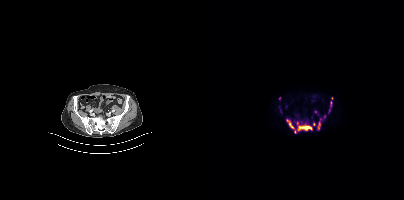
Coordinates are pixels of the whole 404×200 image, on the PET (right) panel. (showing 5 of 7 foci) PSMA-avid tumor lesion bounding boxes (x0, y0)-(x1, y1): (297, 122)-(312, 130) | (286, 119)-(295, 132) | (318, 124)-(319, 129) | (330, 101)-(331, 106). Small PSMA-avid focus (2 to 4 PET voxels across) near (center x, center y): (279, 97).